Paired axial CT (left) and PSMA PET (right), 18F-PSMA tracer.
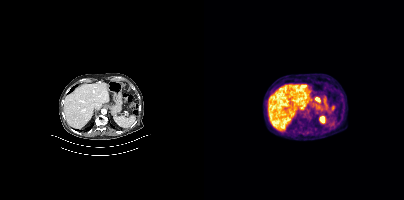
No tumor lesions annotated on this slice.